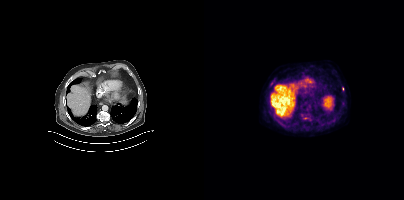
Coordinates are pixels of the whole 404×200 image, on the PET (right) panel. PSMA-avid tumor lesion bounding box (x0, y0)-(x1, y1): (270, 81)-(273, 85). Small PSMA-avid foci (2 to 4 PET voxels across) near (center x, center y): (305, 118) | (342, 89).